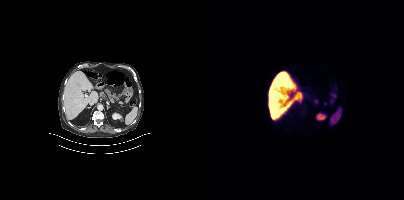
Negative for PSMA-avid disease on this slice.